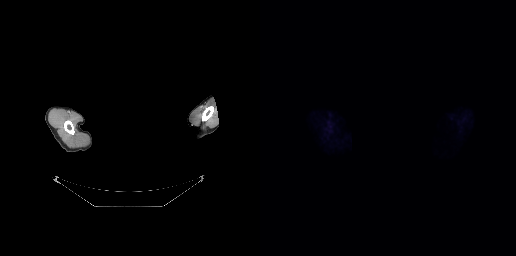
Technique: Two-panel axial: CT | PSMA PET, 18F tracer. PET matrix 256×256, 2.7 mm in-plane voxel size.
Note: An anonymization step blacked out a rectangle over the head in this scan.
Findings: Negative for PSMA-avid disease on this slice.